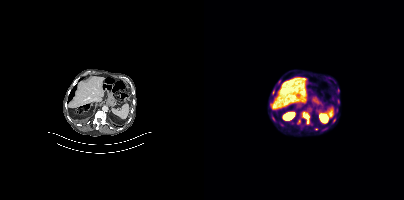
Technique: Left: CT. Right: PSMA PET, same axial level, [18F]PSMA-1007 tracer. slice position z = -1246 mm.
Findings: Coordinates are pixels of the whole 404×200 image, on the PET (right) panel. PSMA-avid tumor lesion bounding boxes (x0,y0,x1,y1): [305,115,309,120]; [272,89,274,94]. Small PSMA-avid focus (2 to 4 PET voxels across) near (center x, center y): (334, 120).